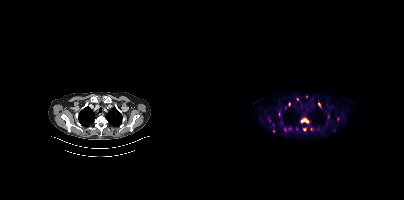
Paired axial CT (left) and PSMA PET (right), [18F]PSMA-1007 tracer. Slice 327 of 413. Coordinates are pixels of the whole 404×200 image, on the PET (right) panel. (showing 6 of 9 foci) PSMA-avid tumor lesion bounding boxes (x0, y0)-(x1, y1): (300, 118)-(308, 123) | (318, 102)-(320, 107). Small PSMA-avid foci (2 to 4 PET voxels across) near (center x, center y): (304, 129) | (284, 129) | (289, 104) | (311, 128).